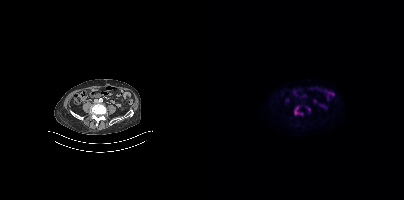
- Left: CT. Right: PSMA PET, same axial level, [18F]PSMA-1007 tracer
Findings: Coordinates are pixels of the whole 404×200 image, on the PET (right) panel. PSMA-avid tumor lesion bounding box (x0,y0,x1,y1): [294,106,302,115]. Small PSMA-avid focus (2 to 4 PET voxels across) near (center x, center y): (309, 109).